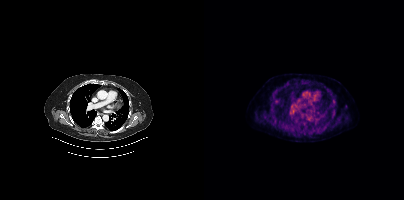
Findings: This slice has no annotated PSMA-avid lesion.
- Paired axial CT (left) and PSMA PET (right), [18F]PSMA-1007 tracer
- slice position z = 388 mm
- PET matrix 200×200, 4.1 mm in-plane voxel size